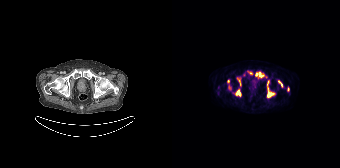
modality: PSMA PET/CT | tracer: 18F | view: axial
Coordinates are pixels of the whole 340×168 image, on the PET (right) panel. PSMA-avid tumor lesion bounding boxes (x1, y1, x2, y2): x1=267 y1=80 x2=275 y2=97 / x1=232 y1=89 x2=241 y2=96 / x1=227 y1=80 x2=231 y2=90 / x1=255 y1=72 x2=264 y2=77 / x1=278 y1=80 x2=283 y2=87 / x1=237 y1=78 x2=241 y2=86 / x1=287 y1=87 x2=289 y2=91. Small PSMA-avid focus (2 to 4 PET voxels across) near (center x, center y): (250, 72).